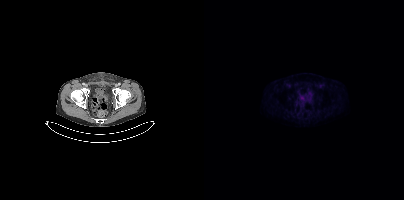
modality: PSMA PET/CT | tracer: 18F | view: axial
No PSMA-avid tumor lesions on this slice.